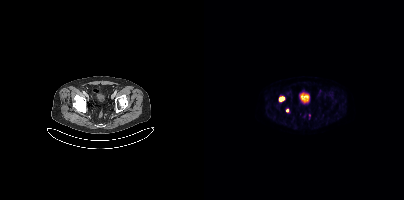
Technique: Left: CT. Right: PSMA PET, same axial level, 18F-PSMA tracer.
Findings: Coordinates are pixels of the whole 404×200 image, on the PET (right) panel. PSMA-avid tumor lesion bounding box (x1, y1, x2, y2): x1=279 y1=97 x2=284 y2=100. Small PSMA-avid focus (2 to 4 PET voxels across) near (center x, center y): (287, 110).